Privacy masking over the head, with the pixels inside a rectangle set to black. Two-panel axial: CT | PSMA PET, 18F tracer. Slice position z = -76 mm.
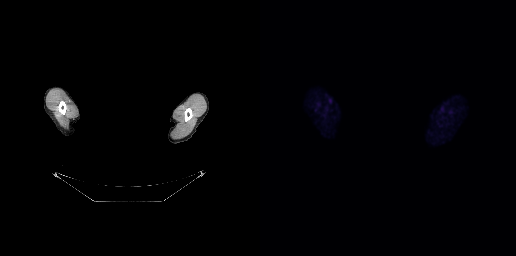
No tumor lesions annotated on this slice.